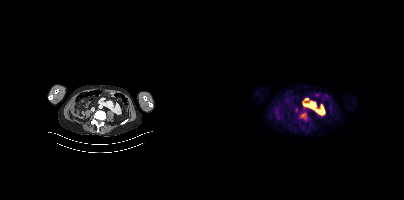
Coordinates are pixels of the whole 404×200 image, on the PET (right) panel. PSMA-avid tumor lesion bounding box (x0,y0,x1,y1): [301,113,305,117].